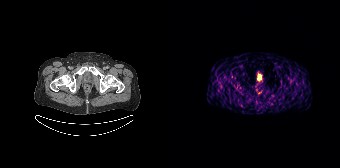
Findings: This slice has no annotated PSMA-avid lesion.
- Two-panel axial: CT | PSMA PET, 68Ga tracer
- PET matrix 168×168, 4.1 mm in-plane voxel size